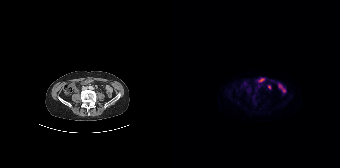
Only PSMA-avid lesion pieces thinner than 2 PET voxels on this slice (not listed).